Two-panel axial: CT | PSMA PET, 18F-PSMA tracer. Slice 309 of 413. PET matrix 200×200, 4.1 mm in-plane voxel size.
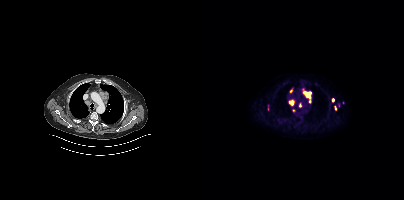
Coordinates are pixels of the whole 404×200 image, on the PET (right) panel. (showing 7 of 9 foci) PSMA-avid tumor lesion bounding boxes (x0,y0,x1,y1): [303,89,311,103] [289,100,294,105] [299,103,301,107]. Small PSMA-avid foci (2 to 4 PET voxels across) near (center x, center y): (291, 90) (333, 99) (335, 107) (293, 110).